Two-panel axial: CT | PSMA PET, 18F tracer. Acquired on GE Discovery 690. PET matrix 256×256, 2.7 mm in-plane voxel size.
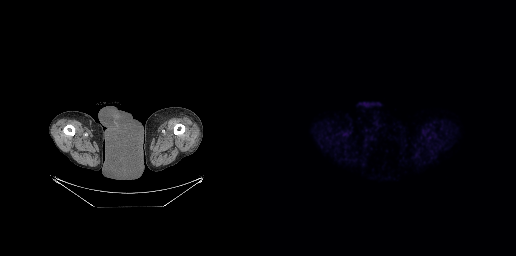
This slice has no annotated PSMA-avid lesion.